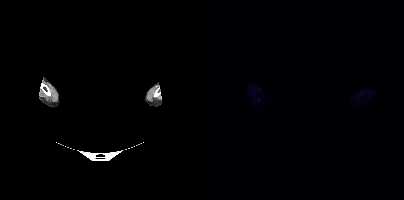
- the head region is masked for de-identification
- Left: CT. Right: PSMA PET, same axial level, 18F tracer
- slice position z = 255 mm
- PET matrix 200×200, 4.1 mm in-plane voxel size
Findings: No tumor lesions annotated on this slice.